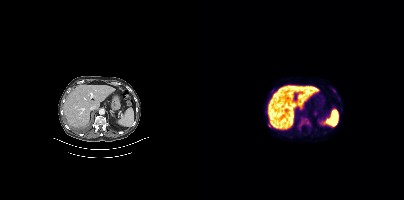
{"image_size":[404,200],"boxes_on":"pet_panel","coord_format":"x0,y0,x1,y1","lesion_bboxes":[[301,118,309,124]],"modality":"PSMA PET/CT","view":"axial","tracer":"[18F]PSMA-1007"}